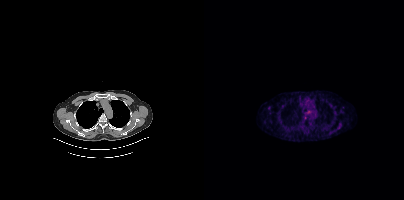
Negative for PSMA-avid disease on this slice.